modality: PSMA PET/CT | tracer: 18F-PSMA | view: axial
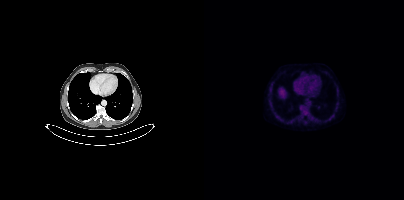
Negative for PSMA-avid disease on this slice.